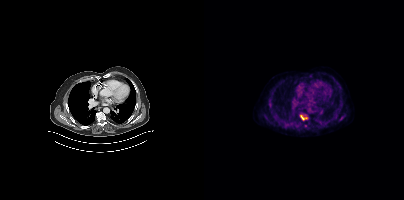
modality: PSMA PET/CT | tracer: 18F | view: axial
Coordinates are pixels of the whole 404×200 image, on the PET (right) panel. PSMA-avid tumor lesion bounding box (x1, y1, x2, y2): x1=299 y1=114 x2=308 y2=120. Small PSMA-avid foci (2 to 4 PET voxels across) near (center x, center y): (340, 118); (305, 125).